Paired axial CT (left) and PSMA PET (right), [18F]PSMA-1007 tracer. Slice position z = 10 mm. PET matrix 200×200, 4.1 mm in-plane voxel size.
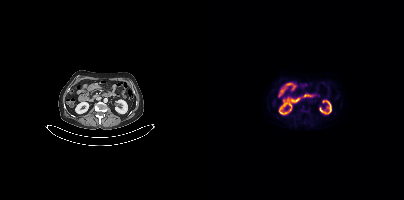
Negative for PSMA-avid disease on this slice.